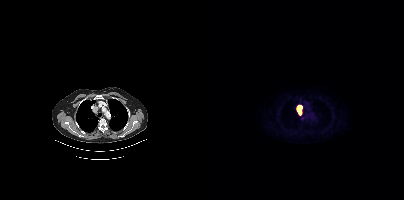
{"modality":"PSMA PET/CT","view":"axial","tracer":"18F","image_size":[404,200],"boxes_on":"pet_panel","coord_format":"x0,y0,x1,y1","lesion_bboxes":[[297,109,300,114]]}